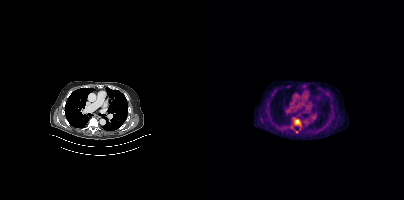
Coordinates are pixels of the whole 404×200 image, on the PET (right) panel. Small PSMA-avid focus (2 to 4 PET voxels across) near (center x, center y): (297, 121).